Left: CT. Right: PSMA PET, same axial level, 68Ga tracer. Slice position z = -1198 mm. PET matrix 168×168, 4.1 mm in-plane voxel size.
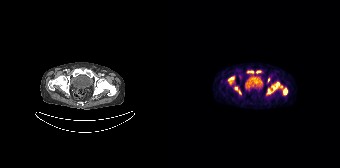
Coordinates are pixels of the whole 340×168 image, on the PET (right) panel. PSMA-avid tumor lesion bounding boxes:
| # | x0 | y0 | x1 | y1 |
|---|---|---|---|---|
| 1 | 266 | 82 | 287 | 94 |
| 2 | 228 | 76 | 234 | 84 |
| 3 | 234 | 86 | 241 | 94 |
| 4 | 247 | 70 | 254 | 75 |
| 5 | 256 | 70 | 260 | 73 |
Small PSMA-avid focus (2 to 4 PET voxels across) near (center x, center y): (268, 79).